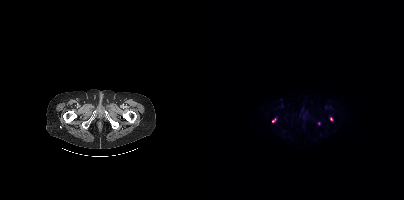
- Left: CT. Right: PSMA PET, same axial level, 18F-PSMA tracer
Findings: Coordinates are pixels of the whole 404×200 image, on the PET (right) panel. (showing 1 of 4 foci) Small PSMA-avid focus (2 to 4 PET voxels across) near (center x, center y): (331, 119).